An anonymization step blacked out a rectangle over the head in this scan.
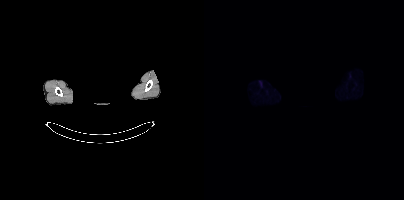
No PSMA-avid tumor lesions on this slice.